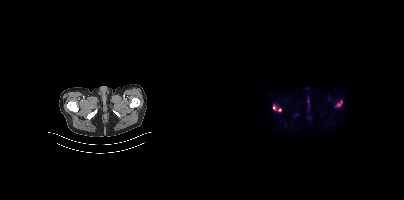
- Paired axial CT (left) and PSMA PET (right), [18F]PSMA-1007 tracer
- acquired on Siemens Biograph mCT Flow 20
- PET matrix 200×200, 4.1 mm in-plane voxel size
Findings: Coordinates are pixels of the whole 404×200 image, on the PET (right) panel. PSMA-avid tumor lesion bounding boxes (x0, y0)-(x1, y1): (273, 104)-(281, 111) / (337, 101)-(342, 106).